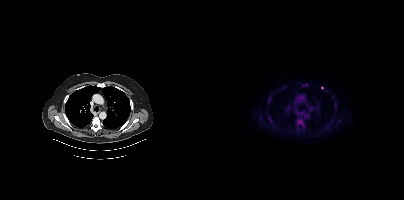
Coordinates are pixels of the whole 404×200 image, on the PET (right) panel. (showing 10 of 11 foci) PSMA-avid tumor lesion bounding boxes (x0,y0,x1,y1): [296,119,304,128] [271,120,276,127] [334,102,337,106] [303,84,307,86]. Small PSMA-avid foci (2 to 4 PET voxels across) near (center x, center y): (269, 101) (335, 109) (270, 96) (268, 115) (322, 87) (323, 128).